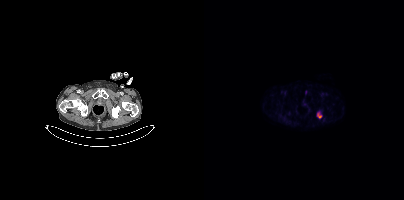
modality: PSMA PET/CT | tracer: 18F | view: axial
Coordinates are pixels of the whole 404×200 image, on the PET (right) panel. PSMA-avid tumor lesion bounding box (x0, y0)-(x1, y1): (317, 112)-(321, 118).